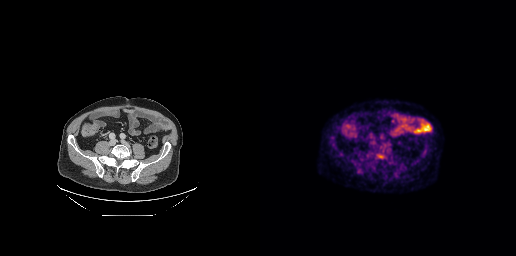
Technique: Left: CT. Right: PSMA PET, same axial level, 18F-PSMA tracer. acquired on GE Discovery 690. PET matrix 256×256, 2.7 mm in-plane voxel size.
Findings: Coordinates are pixels of the whole 516×256 image, on the PET (right) panel. PSMA-avid tumor lesion bounding box (x0, y0)-(x1, y1): (378, 154)-(382, 157).